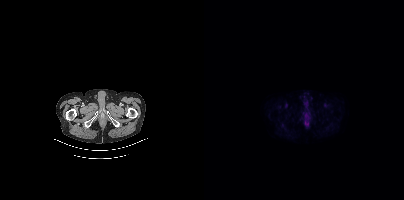
Two-panel axial: CT | PSMA PET, 18F-PSMA tracer. No tumor lesions annotated on this slice.